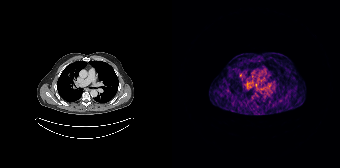
Coordinates are pixels of the whole 340×168 image, on the PET (right) panel. PSMA-avid tumor lesion bounding box (x0,y0,x1,y1): [239,73,242,77].